- Paired axial CT (left) and PSMA PET (right), 68Ga-PSMA tracer
- PET matrix 256×256, 2.7 mm in-plane voxel size
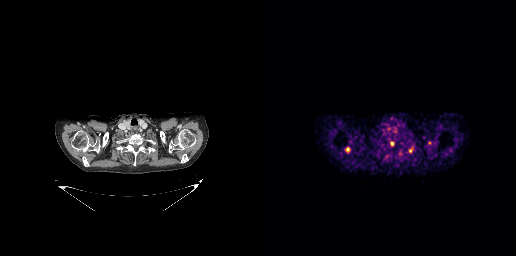
Findings: Coordinates are pixels of the whole 516×256 image, on the PET (right) panel. (showing 3 of 4 foci) Small PSMA-avid foci (2 to 4 PET voxels across) near (center x, center y): (392, 143), (410, 150), (429, 142).